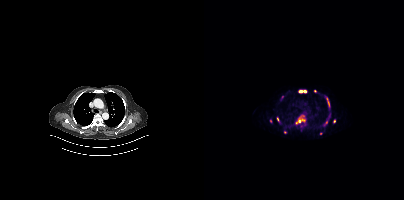
Left: CT. Right: PSMA PET, same axial level, [68Ga]Ga-PSMA-11 tracer.
Coordinates are pixels of the whole 404×200 image, on the PET (right) panel. PSMA-avid tumor lesion bounding boxes (partial; 1 more focus not listed):
| # | x0 | y0 | x1 | y1 |
|---|---|---|---|---|
| 1 | 295 | 119 | 304 | 124 |
| 2 | 299 | 90 | 306 | 92 |
| 3 | 327 | 114 | 330 | 119 |
| 4 | 326 | 98 | 329 | 104 |
| 5 | 323 | 121 | 327 | 125 |
Small PSMA-avid foci (2 to 4 PET voxels across) near (center x, center y): (278, 119); (334, 121); (285, 132); (304, 124); (301, 125).